- Two-panel axial: CT | PSMA PET, 18F tracer
- acquired on Siemens Biograph mCT Flow 20
- PET matrix 200×200, 4.1 mm in-plane voxel size
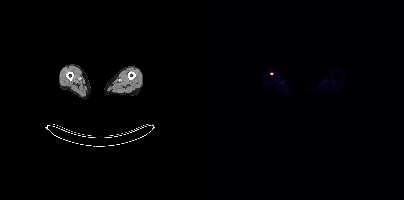
Findings: Coordinates are pixels of the whole 404×200 image, on the PET (right) panel. Small PSMA-avid focus (2 to 4 PET voxels across) near (center x, center y): (271, 73).